Technique: Paired axial CT (left) and PSMA PET (right), 18F-PSMA tracer. acquired on Siemens Biograph mCT Flow 20. slice position z = -244 mm. PET matrix 200×200, 4.1 mm in-plane voxel size.
Note: A rectangle over the head was blacked out to remove identifiable facial features.
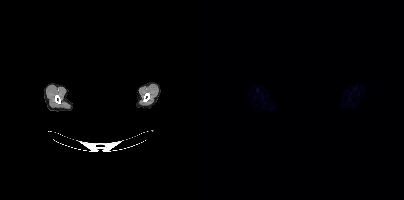
Findings: No PSMA-avid tumor lesions on this slice.